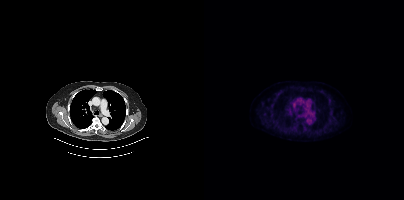
This slice has no annotated PSMA-avid lesion.